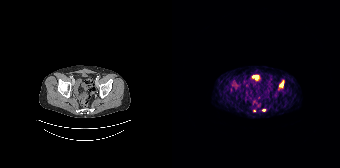
modality: PSMA PET/CT | tracer: [68Ga]Ga-PSMA-11 | view: axial | PET matrix: 168×168
Coordinates are pixels of the whole 340×168 image, on the PET (right) panel. (showing 3 of 4 foci) PSMA-avid tumor lesion bounding box (x1, y1, x2, y2): x1=279 y1=80 x2=284 y2=87. Small PSMA-avid foci (2 to 4 PET voxels across) near (center x, center y): (254, 110); (264, 109).